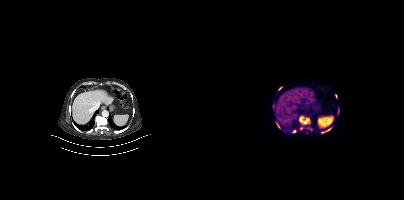
{"modality":"PSMA PET/CT","view":"axial","tracer":"[68Ga]Ga-PSMA-11","image_size":[404,200],"boxes_on":"pet_panel","coord_format":"x0,y0,x1,y1","lesion_bboxes":[[299,115,309,124],[321,127,331,133],[299,127,303,129],[278,87,282,90],[338,107,339,111],[307,128,311,130]],"small_foci_centers":[[277,122],[294,131],[336,95],[279,127],[337,114]]}